Paired axial CT (left) and PSMA PET (right), 68Ga-PSMA tracer. Acquired on Siemens Biograph 64-4R TruePoint. Any black rectangle over the head is a privacy mask, not anatomy.
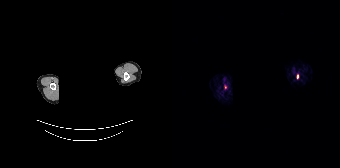
Coordinates are pixels of the whole 340×168 image, on the PET (right) panel. PSMA-avid tumor lesion bounding boxes:
| # | x0 | y0 | x1 | y1 |
|---|---|---|---|---|
| 1 | 297 | 74 | 298 | 78 |